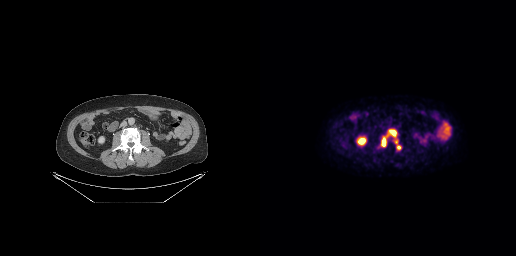
Paired axial CT (left) and PSMA PET (right), 18F tracer. Acquired on GE Discovery 690. Slice 136 of 299.
Coordinates are pixels of the whole 516×256 image, on the PET (right) panel. PSMA-avid tumor lesion bounding boxes:
| # | x0 | y0 | x1 | y1 |
|---|---|---|---|---|
| 1 | 380 | 128 | 401 | 150 |